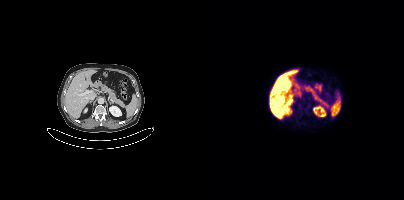
Findings: Coordinates are pixels of the whole 404×200 image, on the PET (right) panel. Small PSMA-avid focus (2 to 4 PET voxels across) near (center x, center y): (309, 106).
- Paired axial CT (left) and PSMA PET (right), [18F]PSMA-1007 tracer
- acquired on Siemens Biograph mCT Flow 20
- PET matrix 200×200, 4.1 mm in-plane voxel size